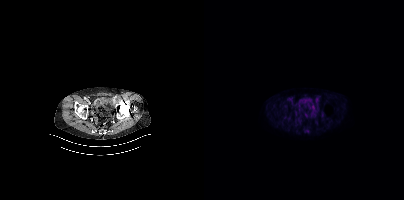
Two-panel axial: CT | PSMA PET, 18F tracer. Acquired on Siemens Biograph mCT Flow 20. Slice position z = -763 mm. Negative for PSMA-avid disease on this slice.